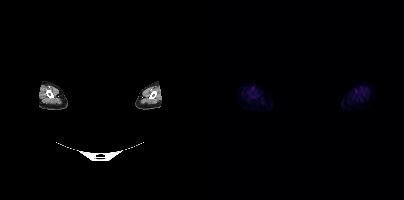
{"modality":"PSMA PET/CT","view":"axial","tracer":"18F-PSMA","image_size":[404,200],"boxes_on":"pet_panel","coord_format":"x0,y0,x1,y1","redaction":"rectangular block over head set to black","psma_avid_lesions":false}